Face de-identified by blanking a block of the head.
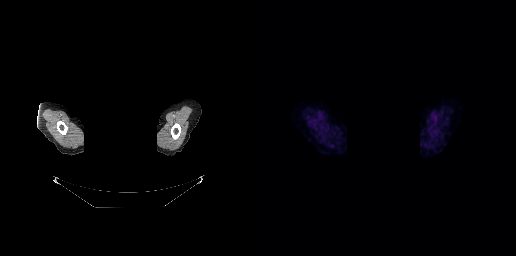
Negative for PSMA-avid disease on this slice.